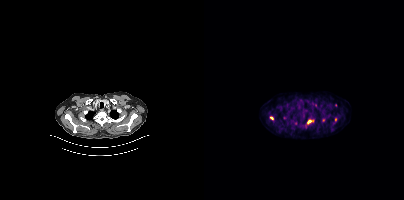
Coordinates are pixels of the whole 404×200 image, on the PET (right) panel. (showing 3 of 4 foci) PSMA-avid tumor lesion bounding box (x0, y0)-(x1, y1): (307, 119)-(313, 124). Small PSMA-avid foci (2 to 4 PET voxels across) near (center x, center y): (271, 117) / (335, 119).